Paired axial CT (left) and PSMA PET (right), [18F]PSMA-1007 tracer.
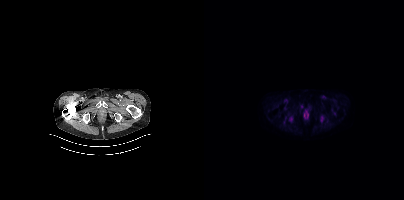
No tumor lesions annotated on this slice.